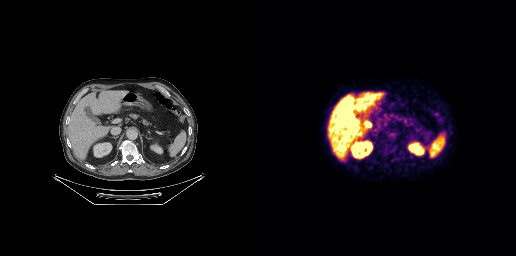
{"image_size":[516,256],"boxes_on":"pet_panel","coord_format":"x0,y0,x1,y1","psma_avid_lesions":false,"modality":"PSMA PET/CT","view":"axial","tracer":"[18F]PSMA-1007"}